Technique: Paired axial CT (left) and PSMA PET (right), [18F]PSMA-1007 tracer. slice position z = -1212 mm. PET matrix 200×200, 4.1 mm in-plane voxel size.
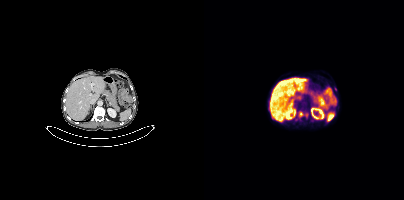
Findings: Coordinates are pixels of the whole 404×200 image, on the PET (right) panel. PSMA-avid tumor lesion bounding box (x0,y0,x1,y1): [299,112,302,116]. Small PSMA-avid focus (2 to 4 PET voxels across) near (center x, center y): (306, 114).